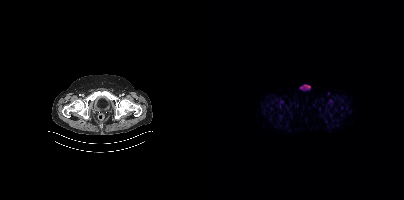
Left: CT. Right: PSMA PET, same axial level, 18F-PSMA tracer. Slice position z = -440 mm. Negative for PSMA-avid disease on this slice.